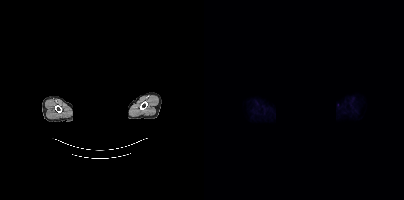
- face de-identified by blanking a block of the head
- Paired axial CT (left) and PSMA PET (right), 18F-PSMA tracer
- acquired on Siemens Biograph mCT Flow 20
- slice 410 of 452
Findings: No PSMA-avid tumor lesions on this slice.